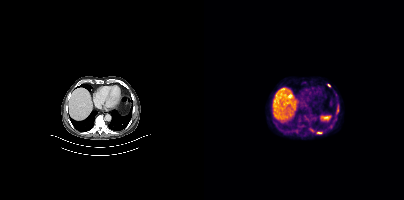
Left: CT. Right: PSMA PET, same axial level, 18F tracer. Slice position z = -596 mm. PET matrix 200×200, 4.1 mm in-plane voxel size.
Coordinates are pixels of the whole 404×200 image, on the PET (right) panel. PSMA-avid tumor lesion bounding boxes (partial; 1 more focus not listed):
| # | x0 | y0 | x1 | y1 |
|---|---|---|---|---|
| 1 | 316 | 131 | 322 | 134 |
Small PSMA-avid focus (2 to 4 PET voxels across) near (center x, center y): (329, 85).